- Left: CT. Right: PSMA PET, same axial level, 18F tracer
- PET matrix 256×256, 2.7 mm in-plane voxel size
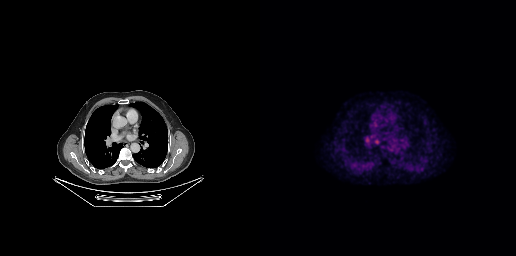
Findings: Coordinates are pixels of the whole 516×256 image, on the PET (right) panel. PSMA-avid tumor lesion bounding box (x0,y0,x1,y1): [373,138,380,145].